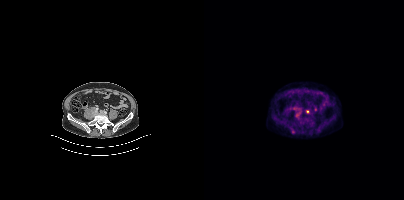
- Left: CT. Right: PSMA PET, same axial level, 18F-PSMA tracer
- acquired on Siemens Biograph mCT Flow 20
Findings: Coordinates are pixels of the whole 404×200 image, on the PET (right) panel. Small PSMA-avid foci (2 to 4 PET voxels across) near (center x, center y): (293, 131) / (307, 111).